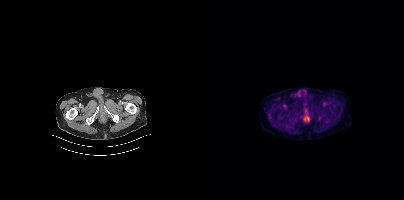
Negative for PSMA-avid disease on this slice.